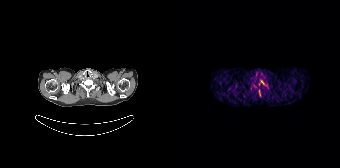
- Left: CT. Right: PSMA PET, same axial level, 68Ga-PSMA tracer
- PET matrix 168×168, 4.1 mm in-plane voxel size
Findings: Coordinates are pixels of the whole 340×168 image, on the PET (right) panel. (showing 2 of 3 foci) PSMA-avid tumor lesion bounding boxes (x1, y1, x2, y2): x1=261 y1=80 x2=264 y2=84 / x1=259 y1=90 x2=260 y2=95.